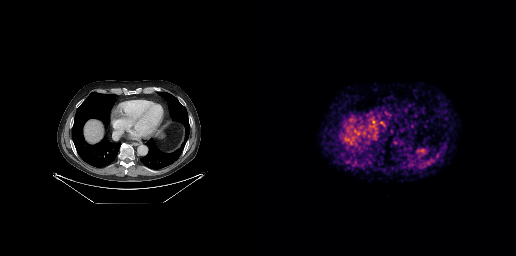
{"modality":"PSMA PET/CT","view":"axial","tracer":"68Ga","image_size":[516,256],"boxes_on":"pet_panel","coord_format":"x0,y0,x1,y1","psma_avid_lesions":false}